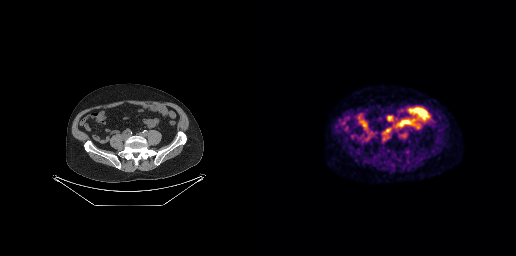
Findings: Negative for PSMA-avid disease on this slice.
Technique: Paired axial CT (left) and PSMA PET (right), 18F tracer. slice position z = -603 mm.